modality: PSMA PET/CT | tracer: 18F | view: axial
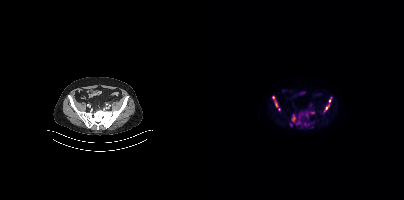
Coordinates are pixels of the whole 404×200 image, on the PET (right) panel. (showing 8 of 11 foci) PSMA-avid tumor lesion bounding boxes (x1, y1, x2, y2): x1=324 y1=104 x2=329 y2=111 | x1=275 y1=101 x2=277 y2=107 | x1=292 y1=116 x2=295 y2=121 | x1=305 y1=112 x2=308 y2=117 | x1=310 y1=111 x2=314 y2=113 | x1=329 y1=97 x2=331 y2=102. Small PSMA-avid foci (2 to 4 PET voxels across) near (center x, center y): (273, 97) | (299, 116).